- Two-panel axial: CT | PSMA PET, 18F-PSMA tracer
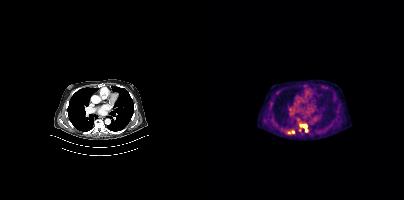
Findings: Coordinates are pixels of the whole 404×200 image, on the PET (right) panel. PSMA-avid tumor lesion bounding boxes (x1, y1, x2, y2): x1=300 y1=125 x2=307 y2=131 / x1=288 y1=130 x2=294 y2=133.